Paired axial CT (left) and PSMA PET (right), 68Ga-PSMA tracer.
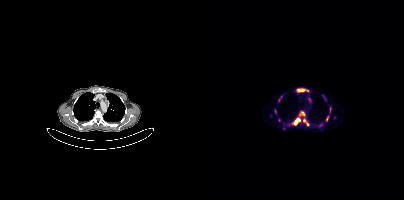
Coordinates are pixels of the whole 404×200 image, on the PET (right) panel. (showing 10 of 11 foci) PSMA-avid tumor lesion bounding boxes (x1, y1, x2, y2): x1=293 y1=118 x2=300 y2=125; x1=297 y1=88 x2=308 y2=91; x1=278 y1=96 x2=282 y2=101; x1=326 y1=116 x2=328 y2=120; x1=322 y1=95 x2=326 y2=100; x1=275 y1=109 x2=276 y2=113. Small PSMA-avid foci (2 to 4 PET voxels across) near (center x, center y): (302, 113); (304, 120); (309, 99); (307, 124).